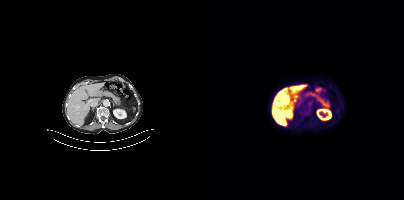
modality: PSMA PET/CT | tracer: 18F | view: axial | PET matrix: 200×200
No tumor lesions annotated on this slice.